Left: CT. Right: PSMA PET, same axial level, [18F]PSMA-1007 tracer. Acquired on Siemens Biograph mCT Flow 20. Slice position z = -816 mm. PET matrix 200×200, 4.1 mm in-plane voxel size. A rectangle over the head was blacked out to remove identifiable facial features.
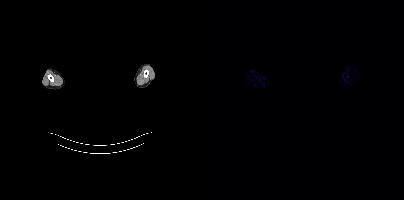
No PSMA-avid tumor lesions on this slice.